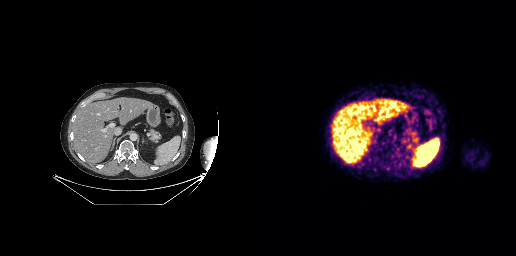
{"modality":"PSMA PET/CT","view":"axial","tracer":"68Ga","image_size":[516,256],"boxes_on":"pet_panel","coord_format":"x0,y0,x1,y1","psma_avid_lesions":false}